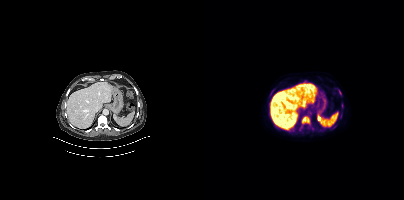
- Left: CT. Right: PSMA PET, same axial level, 18F tracer
- PET matrix 200×200, 4.1 mm in-plane voxel size
Findings: Coordinates are pixels of the whole 404×200 image, on the PET (right) panel. (showing 5 of 6 foci) PSMA-avid tumor lesion bounding boxes (x0,y0,x1,y1): [301,116,310,124]; [310,127,314,130]; [339,90,341,94]. Small PSMA-avid foci (2 to 4 PET voxels across) near (center x, center y): (300, 129); (342, 106).